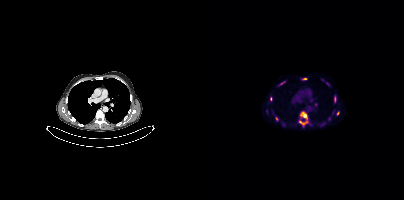
- Two-panel axial: CT | PSMA PET, 18F tracer
- acquired on Siemens Biograph mCT Flow 20
- slice position z = -1068 mm
- PET matrix 200×200, 4.1 mm in-plane voxel size
Findings: Coordinates are pixels of the whole 404×200 image, on the PET (right) panel. (showing 8 of 10 foci) PSMA-avid tumor lesion bounding boxes (x1, y1, x2, y2): x1=299 y1=111 x2=308 y2=127; x1=334 y1=95 x2=336 y2=102; x1=270 y1=97 x2=272 y2=101; x1=336 y1=111 x2=339 y2=115; x1=302 y1=78 x2=306 y2=79. Small PSMA-avid foci (2 to 4 PET voxels across) near (center x, center y): (276, 118); (284, 82); (329, 118).